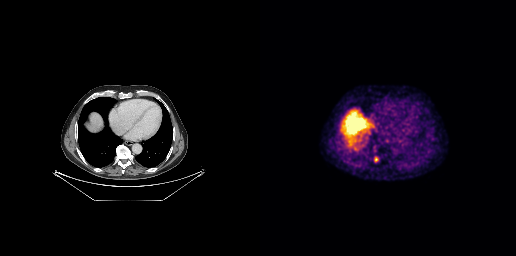
Technique: Paired axial CT (left) and PSMA PET (right), [68Ga]Ga-PSMA-11 tracer.
Findings: Coordinates are pixels of the whole 516×256 image, on the PET (right) panel. PSMA-avid tumor lesion bounding box (x0, y0)-(x1, y1): (374, 156)-(378, 162).